modality: PSMA PET/CT | tracer: 18F | view: axial | PET matrix: 168×168
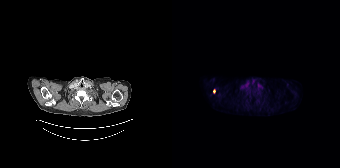
Coordinates are pixels of the whole 340×168 image, on the PET (right) panel. Small PSMA-avid focus (2 to 4 PET voxels across) near (center x, center y): (214, 91).